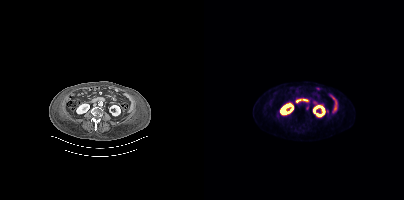
Left: CT. Right: PSMA PET, same axial level, 18F tracer. Acquired on Siemens Biograph mCT Flow 20. Coordinates are pixels of the whole 404×200 image, on the PET (right) panel. Small PSMA-avid focus (2 to 4 PET voxels across) near (center x, center y): (307, 107).